Paired axial CT (left) and PSMA PET (right), 18F tracer. Slice 365 of 407. PET matrix 200×200, 4.1 mm in-plane voxel size. A rectangular block over the head has been blanked out for de-identification.
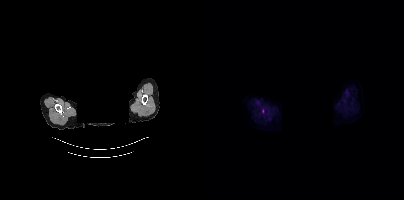
Only PSMA-avid lesion pieces thinner than 2 PET voxels on this slice (not listed).